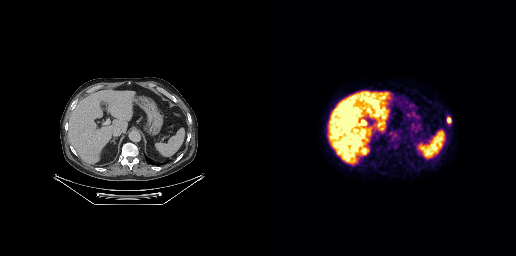
Coordinates are pixels of the whole 516×256 image, on the PET (right) panel. PSMA-avid tumor lesion bounding box (x1, y1, x2, y2): x1=447 y1=117 x2=451 y2=123.